Paired axial CT (left) and PSMA PET (right), 18F-PSMA tracer. PET matrix 200×200, 4.1 mm in-plane voxel size.
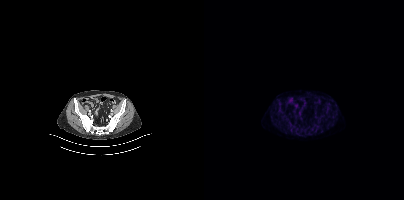
No PSMA-avid tumor lesions on this slice.